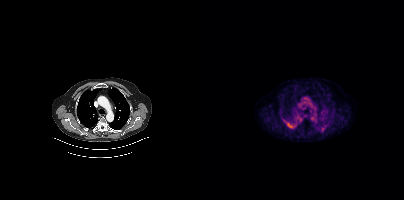
No tumor lesions annotated on this slice.
modality: PSMA PET/CT | tracer: 18F-PSMA | view: axial